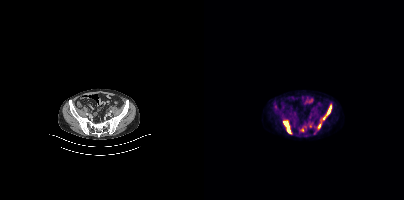
Coordinates are pixels of the whole 404×200 image, on the PET (right) panel. (showing 4 of 5 foci) PSMA-avid tumor lesion bounding boxes (x0,y0,x1,y1): [283,121,291,133] [322,104,331,120] [318,121,321,128]. Small PSMA-avid focus (2 to 4 PET voxels across) near (center x, center y): (302, 130). Paired axial CT (left) and PSMA PET (right), 18F-PSMA tracer.